De-identified by setting a box covering the face to black before release.
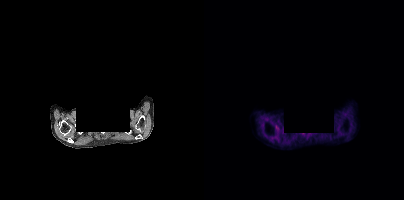
No PSMA-avid tumor lesions on this slice.